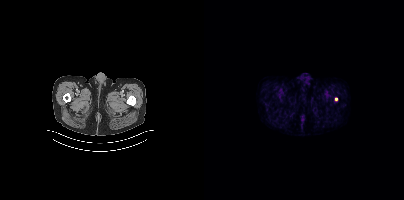
modality: PSMA PET/CT | tracer: 68Ga | view: axial
Coordinates are pixels of the whole 404×200 image, on the PET (right) panel. Small PSMA-avid focus (2 to 4 PET voxels across) near (center x, center y): (336, 98).